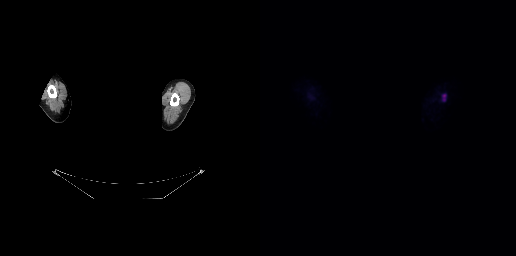
Two-panel axial: CT | PSMA PET, [18F]PSMA-1007 tracer. PET matrix 256×256, 2.7 mm in-plane voxel size. A rectangle over the head was blacked out to remove identifiable facial features. No tumor lesions annotated on this slice.